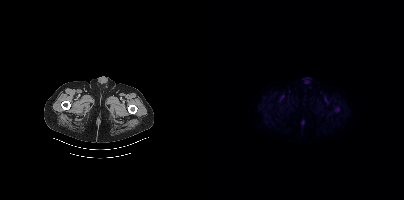
- Paired axial CT (left) and PSMA PET (right), 18F-PSMA tracer
- slice 49 of 464
Findings: Coordinates are pixels of the whole 404×200 image, on the PET (right) panel. PSMA-avid tumor lesion bounding box (x1, y1, x2, y2): x1=335 y1=107 x2=339 y2=111.